Left: CT. Right: PSMA PET, same axial level, 18F tracer. Slice 16 of 458.
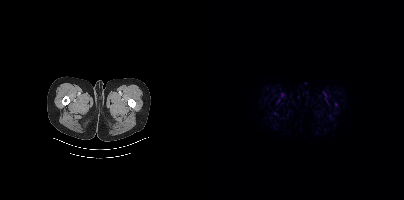
Only PSMA-avid lesion pieces thinner than 2 PET voxels on this slice (not listed).